Technique: Paired axial CT (left) and PSMA PET (right), [18F]PSMA-1007 tracer. acquired on Siemens Biograph mCT Flow 20.
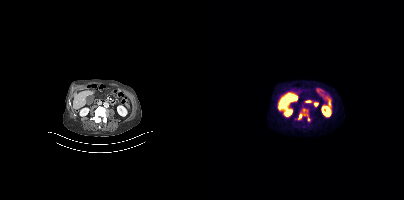
Findings: Coordinates are pixels of the whole 404×200 image, on the PET (right) panel. PSMA-avid tumor lesion bounding box (x0,y0,x1,y1): [298,108,310,121].